Paired axial CT (left) and PSMA PET (right), 18F-PSMA tracer. Slice 137 of 429.
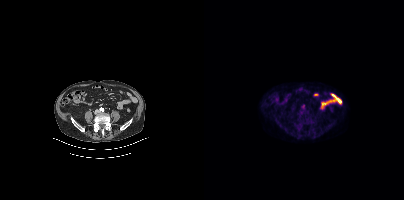
No PSMA-avid tumor lesions on this slice.